modality: PSMA PET/CT | tracer: 18F-PSMA | view: axial
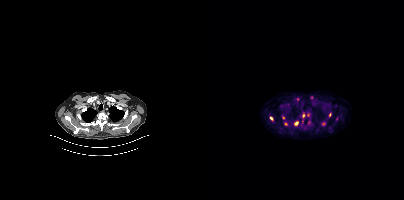
Coordinates are pixels of the whole 404×200 image, on the PET (right) panel. (showing 6 of 9 foci) PSMA-avid tumor lesion bounding box (x0,y0,x1,y1): [294,121,298,125]. Small PSMA-avid foci (2 to 4 PET voxels across) near (center x, center y): (271, 118); (303, 115); (285, 124); (283, 117); (329, 114).